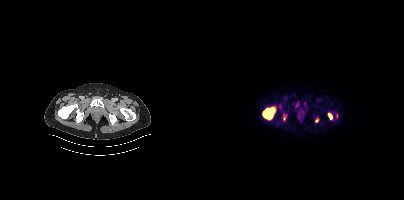
{"modality":"PSMA PET/CT","view":"axial","tracer":"18F-PSMA","image_size":[404,200],"boxes_on":"pet_panel","coord_format":"x0,y0,x1,y1","lesion_bboxes":[[263,107,274,119],[328,113,332,119]],"small_foci_centers":[[284,118],[316,120]]}